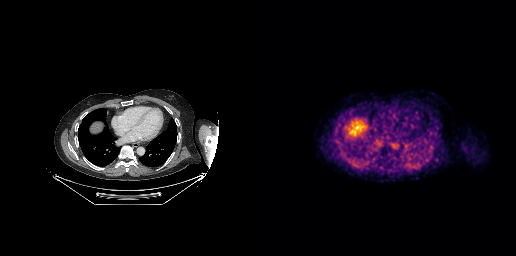
Technique: Two-panel axial: CT | PSMA PET, 68Ga-PSMA tracer.
Findings: No PSMA-avid tumor lesions on this slice.